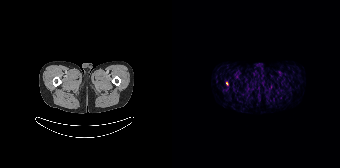
- Two-panel axial: CT | PSMA PET, 68Ga tracer
- acquired on Siemens Biograph 64-4R TruePoint
- slice 30 of 195
Findings: Coordinates are pixels of the whole 340×168 image, on the PET (right) panel. Small PSMA-avid focus (2 to 4 PET voxels across) near (center x, center y): (227, 83).